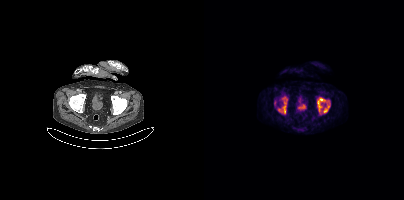
Technique: Two-panel axial: CT | PSMA PET, 18F-PSMA tracer. acquired on Siemens Biograph mCT Flow 20. PET matrix 200×200, 4.1 mm in-plane voxel size.
Findings: Coordinates are pixels of the whole 404×200 image, on the PET (right) panel. (showing 5 of 6 foci) PSMA-avid tumor lesion bounding boxes (x0, y0)-(x1, y1): (278, 96)-(287, 113) | (317, 97)-(325, 111) | (323, 104)-(329, 112) | (274, 101)-(276, 105). Small PSMA-avid focus (2 to 4 PET voxels across) near (center x, center y): (327, 101).